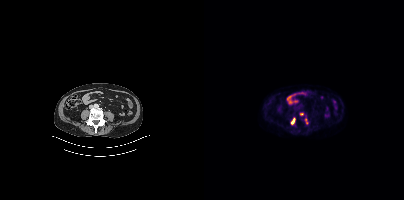
Two-panel axial: CT | PSMA PET, [18F]PSMA-1007 tracer. Coordinates are pixels of the whole 404×200 image, on the PET (right) panel. PSMA-avid tumor lesion bounding box (x0, y0)-(x1, y1): (291, 119)-(294, 123).